- Two-panel axial: CT | PSMA PET, [18F]PSMA-1007 tracer
- acquired on Siemens Biograph mCT Flow 20
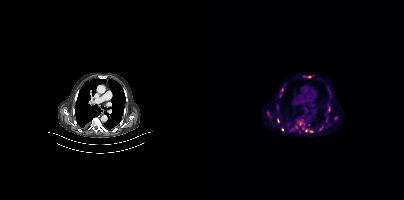
Findings: Coordinates are pixels of the whole 404×200 image, on the PET (right) panel. (showing 12 of 14 foci) PSMA-avid tumor lesion bounding boxes (x0,y0,x1,y1): [295,119,313,132] [267,111,271,117] [276,105,278,109] [277,118,279,123]. Small PSMA-avid foci (2 to 4 PET voxels across) near (center x, center y): (308, 76) (335, 118) (292, 129) (326, 120) (282, 89) (328, 110) (321, 128) (299, 131).